Two-panel axial: CT | PSMA PET, [18F]PSMA-1007 tracer. Slice 169 of 401.
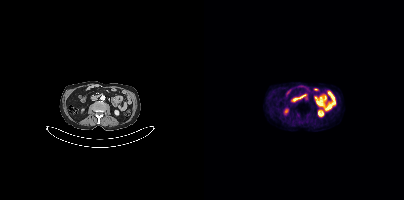
No PSMA-avid tumor lesions on this slice.